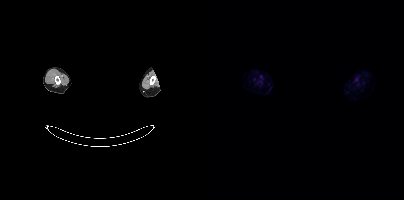
Technique: Paired axial CT (left) and PSMA PET (right), [18F]PSMA-1007 tracer. acquired on Siemens Biograph mCT Flow 20. slice 412 of 421.
Note: Head region blanked for anonymization (face removed).
Findings: No tumor lesions annotated on this slice.